Paired axial CT (left) and PSMA PET (right), [18F]PSMA-1007 tracer. Acquired on Siemens Biograph mCT Flow 20.
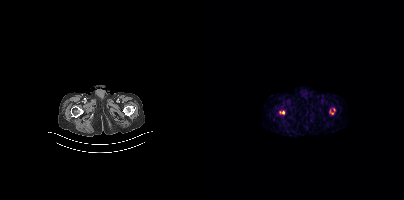
Coordinates are pixels of the whole 404×200 image, on the PET (right) panel. PSMA-avid tumor lesion bounding boxes (x1, y1, x2, y2): x1=329 y1=108 x2=335 y2=114; x1=279 y1=110 x2=285 y2=114.